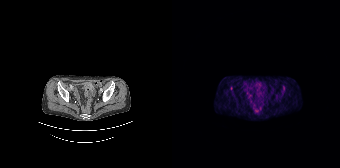
- Left: CT. Right: PSMA PET, same axial level, 68Ga-PSMA tracer
- acquired on Siemens Biograph 64-4R TruePoint
- PET matrix 168×168, 4.1 mm in-plane voxel size
Findings: Coordinates are pixels of the whole 340×168 image, on the PET (right) panel. Small PSMA-avid foci (2 to 4 PET voxels across) near (center x, center y): (231, 88) | (284, 88).